Paired axial CT (left) and PSMA PET (right), [18F]PSMA-1007 tracer. Acquired on GE Discovery 690. PET matrix 256×256, 2.7 mm in-plane voxel size.
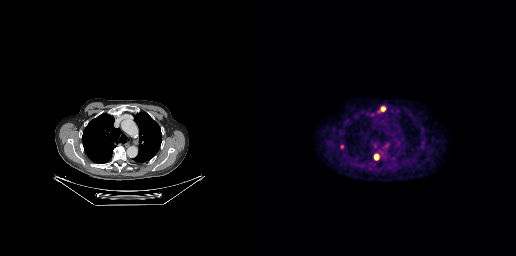
Coordinates are pixels of the whole 516×256 image, on the PET (right) panel. PSMA-avid tumor lesion bounding boxes (x1, y1, x2, y2): x1=380 y1=106 x2=385 y2=111 / x1=374 y1=154 x2=378 y2=159 / x1=340 y1=144 x2=344 y2=149.